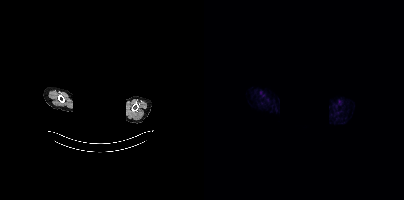
The face region was removed for patient privacy by blanking a rectangle over the head. Paired axial CT (left) and PSMA PET (right), [68Ga]Ga-PSMA-11 tracer. This slice has no annotated PSMA-avid lesion.